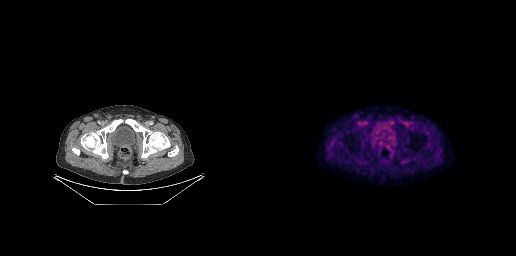
- Paired axial CT (left) and PSMA PET (right), 18F tracer
- acquired on GE Discovery 690
Findings: Coordinates are pixels of the whole 516×256 image, on the PET (right) panel. (showing 1 of 2 foci) Small PSMA-avid focus (2 to 4 PET voxels across) near (center x, center y): (391, 122).